Two-panel axial: CT | PSMA PET, [18F]PSMA-1007 tracer. Acquired on Siemens Biograph mCT Flow 20. Slice position z = -974 mm.
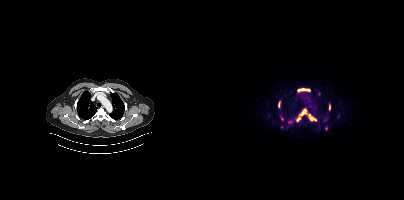
Coordinates are pixels of the whole 404×200 image, on the PET (right) panel. (showing 7 of 9 foci) PSMA-avid tumor lesion bounding boxes (x0,y0,x1,y1): [298,88,309,91]; [299,110,304,115]; [309,115,315,120]; [296,117,300,121]; [278,101,280,107]; [329,104,330,110]. Small PSMA-avid focus (2 to 4 PET voxels across) near (center x, center y): (289, 121).